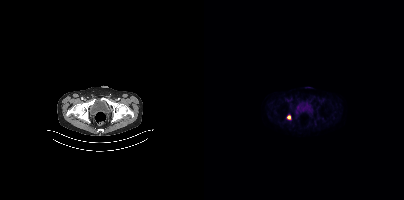
{"modality":"PSMA PET/CT","view":"axial","tracer":"18F-PSMA","image_size":[404,200],"boxes_on":"pet_panel","coord_format":"x0,y0,x1,y1","lesion_bboxes":[[287,115,290,119]]}